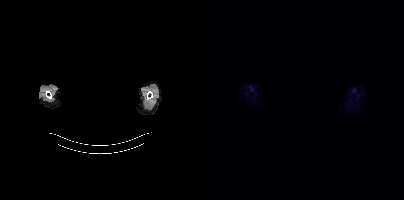
No PSMA-avid tumor lesions on this slice. Paired axial CT (left) and PSMA PET (right), [18F]PSMA-1007 tracer. Acquired on Siemens Biograph mCT Flow 20. Any black rectangle over the head is a privacy mask, not anatomy.